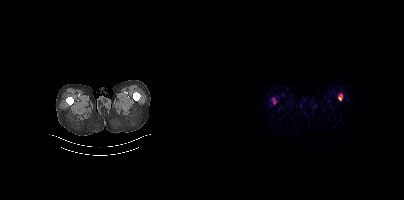
No tumor lesions annotated on this slice.
modality: PSMA PET/CT | tracer: 68Ga | view: axial